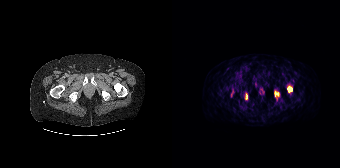
{"modality":"PSMA PET/CT","view":"axial","tracer":"68Ga","image_size":[340,168],"boxes_on":"pet_panel","coord_format":"x0,y0,x1,y1","partial":true,"lesion_bboxes":[[245,93,247,99],[288,87,292,92]]}